Technique: Left: CT. Right: PSMA PET, same axial level, [18F]PSMA-1007 tracer. acquired on Siemens Biograph mCT Flow 20.
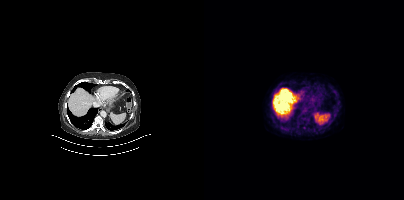
Findings: Only PSMA-avid lesion pieces thinner than 2 PET voxels on this slice (not listed).